modality: PSMA PET/CT | tracer: 18F-PSMA | view: axial | PET matrix: 200×200
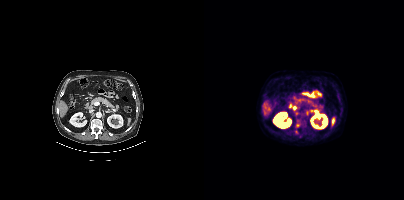
Coordinates are pixels of the whole 404×200 image, on the PET (right) panel. Small PSMA-avid foci (2 to 4 PET voxels across) near (center x, center y): (295, 131) (298, 125) (297, 113).